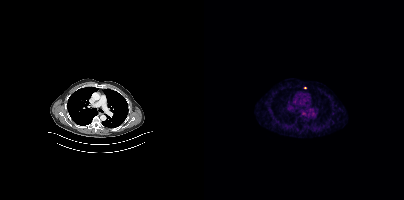
Findings: Only PSMA-avid lesion pieces thinner than 2 PET voxels on this slice (not listed).
Technique: Two-panel axial: CT | PSMA PET, 68Ga-PSMA tracer. slice 258 of 373.